Technique: Left: CT. Right: PSMA PET, same axial level, 18F tracer. slice position z = -1417 mm.
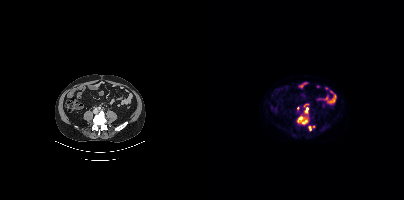
Findings: Coordinates are pixels of the whole 404×200 image, on the PET (right) panel. PSMA-avid tumor lesion bounding boxes (x1, y1, x2, y2): x1=297 y1=116 x2=307 y2=124 | x1=304 y1=107 x2=308 y2=113 | x1=308 y1=126 x2=311 y2=130 | x1=304 y1=104 x2=308 y2=106. Small PSMA-avid foci (2 to 4 PET voxels across) near (center x, center y): (297, 108) | (313, 126).